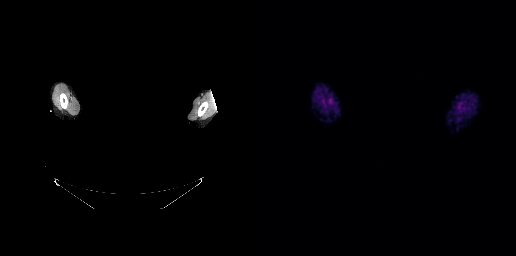
{"image_size":[516,256],"boxes_on":"pet_panel","coord_format":"x0,y0,x1,y1","psma_avid_lesions":false,"deidentification":"head region blacked out before release","modality":"PSMA PET/CT","view":"axial","tracer":"[18F]PSMA-1007"}